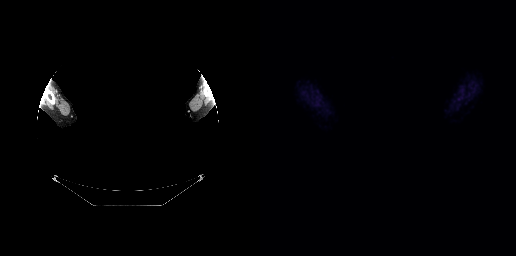
{"modality":"PSMA PET/CT","view":"axial","tracer":"18F","image_size":[516,256],"boxes_on":"pet_panel","coord_format":"x0,y0,x1,y1","deidentification":"head region blanked (face removed)","psma_avid_lesions":false}